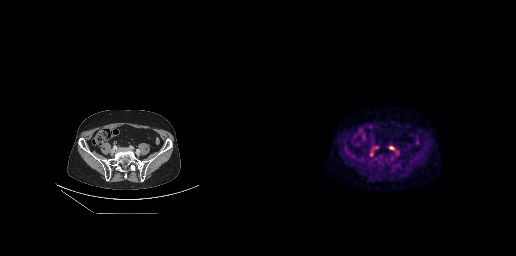
{"modality":"PSMA PET/CT","view":"axial","tracer":"[18F]PSMA-1007","image_size":[516,256],"boxes_on":"pet_panel","coord_format":"x0,y0,x1,y1","lesion_bboxes":[],"small_foci_centers":[[391,147]]}